A rectangle over the head was blacked out to remove identifiable facial features.
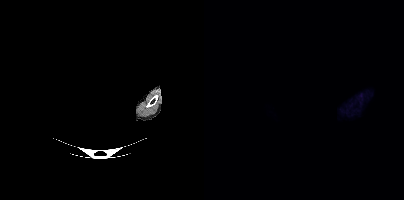
No PSMA-avid tumor lesions on this slice.